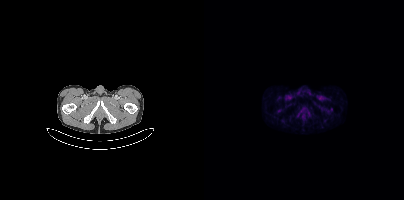
Technique: Paired axial CT (left) and PSMA PET (right), 18F-PSMA tracer.
Findings: Only PSMA-avid lesion pieces thinner than 2 PET voxels on this slice (not listed).